De-identified by setting a box covering the face to black before release.
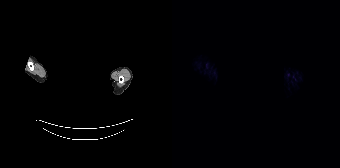
Negative for PSMA-avid disease on this slice.